Technique: Two-panel axial: CT | PSMA PET, [18F]PSMA-1007 tracer.
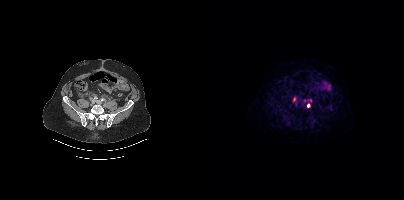
Findings: Coordinates are pixels of the whole 404×200 image, on the PET (right) panel. Small PSMA-avid foci (2 to 4 PET voxels across) near (center x, center y): (294, 98) / (308, 105).